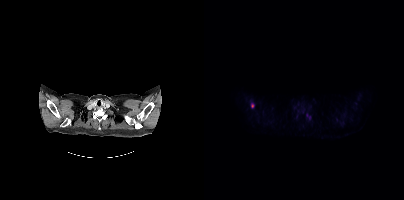
- Two-panel axial: CT | PSMA PET, 18F tracer
- acquired on Siemens Biograph mCT Flow 20
- slice position z = -864 mm
Findings: Coordinates are pixels of the whole 404×200 image, on the PET (right) panel. Small PSMA-avid foci (2 to 4 PET voxels across) near (center x, center y): (252, 105) | (307, 114).